Two-panel axial: CT | PSMA PET, 18F-PSMA tracer. Acquired on Siemens Biograph mCT Flow 20. PET matrix 200×200, 4.1 mm in-plane voxel size.
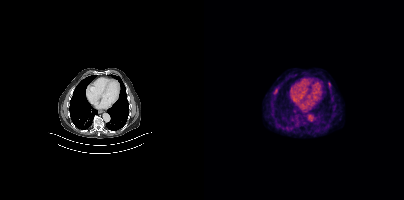
Coordinates are pixels of the whole 404×200 image, on the PET (right) panel. PSMA-avid tumor lesion bounding box (x1, y1, x2, y2): x1=328 y1=82 x2=330 y2=87. Small PSMA-avid focus (2 to 4 PET voxels across) near (center x, center y): (275, 91).